- Paired axial CT (left) and PSMA PET (right), [18F]PSMA-1007 tracer
- slice 213 of 397
- PET matrix 200×200, 4.1 mm in-plane voxel size
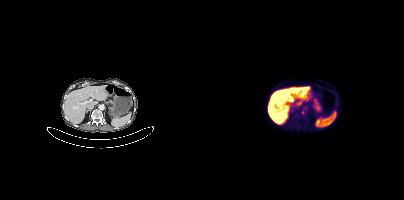
Findings: Coordinates are pixels of the whole 404×200 image, on the PET (right) panel. Small PSMA-avid focus (2 to 4 PET voxels across) near (center x, center y): (302, 112).